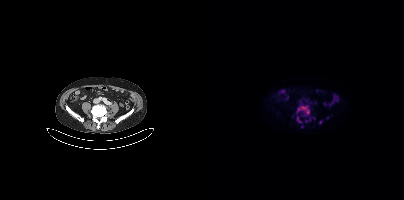
Coordinates are pixels of the whole 404×200 image, on the PET (right) panel. (showing 3 of 5 foci) PSMA-avid tumor lesion bounding boxes (x1, y1, x2, y2): x1=297 y1=105 x2=309 y2=114 | x1=297 y1=117 x2=300 y2=122. Small PSMA-avid focus (2 to 4 PET voxels across) near (center x, center y): (320, 122).
modality: PSMA PET/CT | tracer: [18F]PSMA-1007 | view: axial